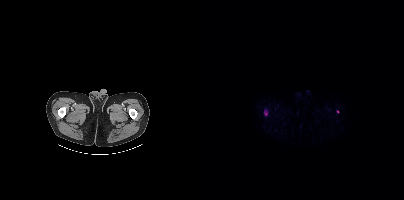
Findings: Coordinates are pixels of the whole 404×200 image, on the PET (right) panel. PSMA-avid tumor lesion bounding box (x0, y0)-(x1, y1): (264, 109)-(267, 115). Small PSMA-avid focus (2 to 4 PET voxels across) near (center x, center y): (337, 111).
Technique: Two-panel axial: CT | PSMA PET, 18F tracer. acquired on Siemens Biograph mCT Flow 20.